Paired axial CT (left) and PSMA PET (right), [18F]PSMA-1007 tracer. Slice 296 of 391.
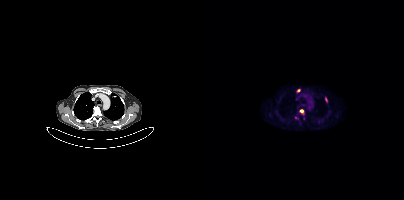
Coordinates are pixels of the whole 404×200 image, on the PET (right) panel. PSMA-avid tumor lesion bounding boxes (x0, y0)-(x1, y1): (299, 110)-(304, 114) / (325, 97)-(327, 102). Small PSMA-avid foci (2 to 4 PET voxels across) near (center x, center y): (298, 90) / (295, 117).